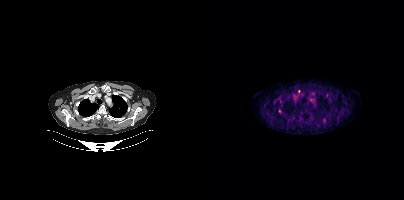
Coordinates are pixels of the whole 404×200 image, on the PET (right) panel. Small PSMA-avid foci (2 to 4 PET voxels across) near (center x, center y): (279, 111) | (324, 119).